Two-panel axial: CT | PSMA PET, 18F tracer.
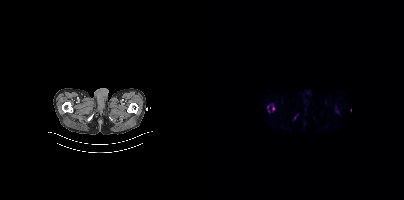
Coordinates are pixels of the whole 404×200 image, on the PET (right) panel. (showing 2 of 3 foci) PSMA-avid tumor lesion bounding box (x1, y1, x2, y2): x1=272 y1=106 x2=274 y2=110. Small PSMA-avid focus (2 to 4 PET voxels across) near (center x, center y): (267, 106).